- Left: CT. Right: PSMA PET, same axial level, 68Ga tracer
- slice 65 of 263
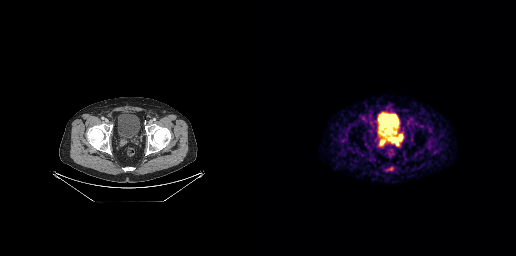
Findings: Coordinates are pixels of the whole 516×256 image, on the PET (right) panel. PSMA-avid tumor lesion bounding boxes (x0,y0,x1,y1): [388,134,402,146] [378,139,384,146].